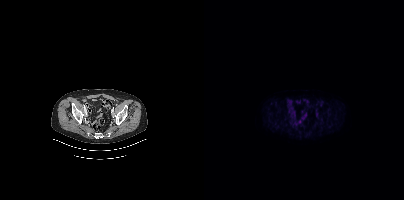
Negative for PSMA-avid disease on this slice. Paired axial CT (left) and PSMA PET (right), 18F-PSMA tracer. Slice 98 of 405.